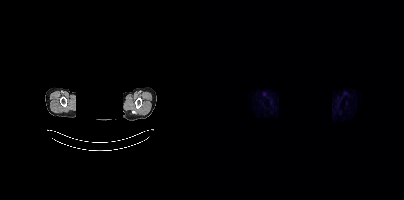
Left: CT. Right: PSMA PET, same axial level, [68Ga]Ga-PSMA-11 tracer. Slice position z = -1136 mm. PET matrix 200×200, 4.1 mm in-plane voxel size. The head region is masked for de-identification. No tumor lesions annotated on this slice.